Two-panel axial: CT | PSMA PET, 18F-PSMA tracer. Acquired on Siemens Biograph mCT Flow 20. Slice 151 of 431.
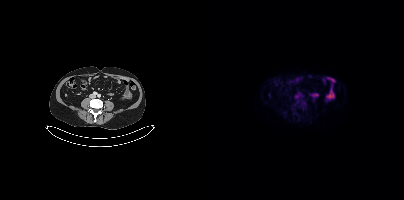
This slice has no annotated PSMA-avid lesion.